Technique: Paired axial CT (left) and PSMA PET (right), [68Ga]Ga-PSMA-11 tracer. acquired on GE Discovery 690.
Note: The face region was removed for patient privacy by blanking a rectangle over the head.
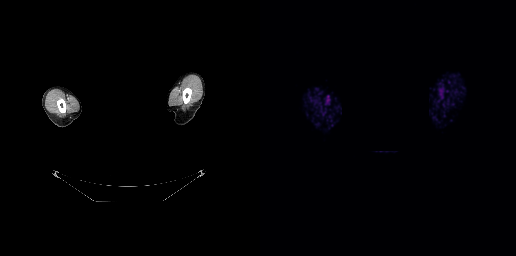
Findings: This slice has no annotated PSMA-avid lesion.